- Paired axial CT (left) and PSMA PET (right), 18F tracer
- acquired on Siemens Biograph mCT Flow 20
- PET matrix 200×200, 4.1 mm in-plane voxel size
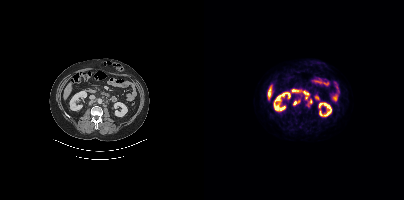
Findings: Coordinates are pixels of the whole 404×200 image, on the PET (right) panel. PSMA-avid tumor lesion bounding boxes (x0, y0)-(x1, y1): (306, 99)-(312, 106) / (294, 99)-(300, 104) / (305, 95)-(309, 99).